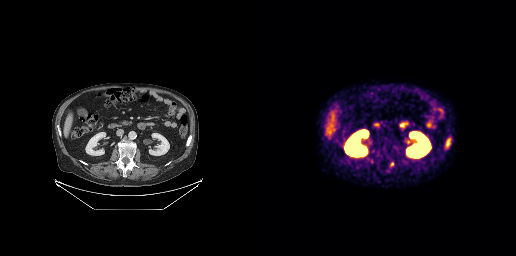
Two-panel axial: CT | PSMA PET, 68Ga tracer. Slice 129 of 263. Negative for PSMA-avid disease on this slice.